Two-panel axial: CT | PSMA PET, 68Ga-PSMA tracer.
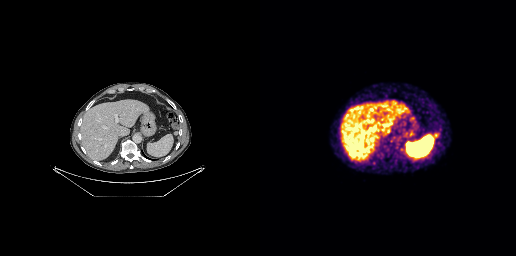
Coordinates are pixels of the whole 516×256 image, on the PET (right) panel. PSMA-avid tumor lesion bounding box (x0,y0,x1,y1): [434,132,439,138].